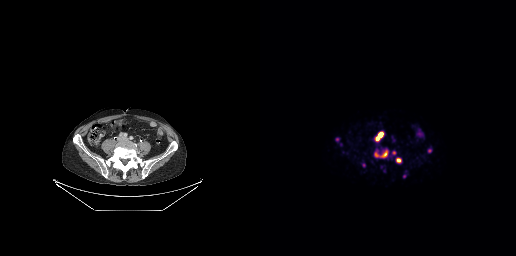
Coordinates are pixels of the whole 516×256 image, on the PET (right) panel. (showing 6 of 7 foci) PSMA-avid tumor lesion bounding boxes (x0,y0,x1,y1): [376,132,382,140], [381,150,387,157], [396,158,401,162]. Small PSMA-avid foci (2 to 4 PET voxels across) near (center x, center y): (376, 154), (394, 152), (430, 150). Paired axial CT (left) and PSMA PET (right), 68Ga tracer. PET matrix 256×256, 2.7 mm in-plane voxel size.